modality: PSMA PET/CT | tracer: 18F | view: axial | PET matrix: 200×200
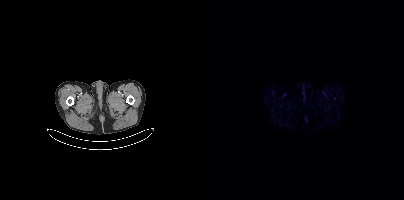
No tumor lesions annotated on this slice.